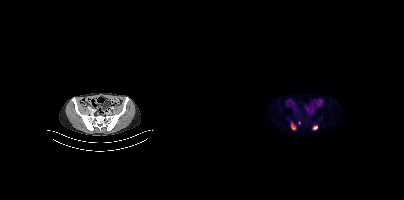
Coordinates are pixels of the whole 404×200 image, on the PET (right) panel. (showing 2 of 3 foci) PSMA-avid tumor lesion bounding boxes (x0,y0,x1,y1): [313,126,317,129] [292,124,295,129].